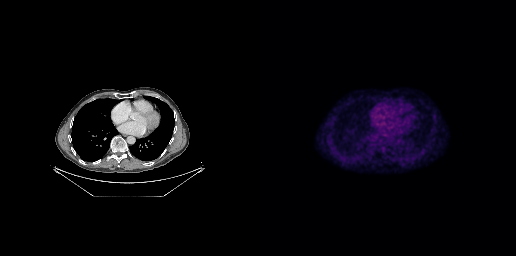
{"modality":"PSMA PET/CT","view":"axial","tracer":"18F","image_size":[516,256],"boxes_on":"pet_panel","coord_format":"x0,y0,x1,y1","psma_avid_lesions":false}